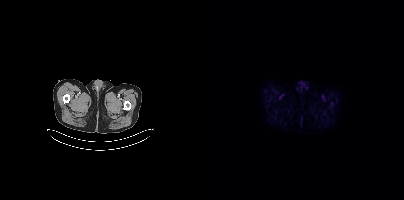
Paired axial CT (left) and PSMA PET (right), [18F]PSMA-1007 tracer. Slice 29 of 389. No tumor lesions annotated on this slice.